Technique: Two-panel axial: CT | PSMA PET, [18F]PSMA-1007 tracer. acquired on Siemens Biograph mCT Flow 20.
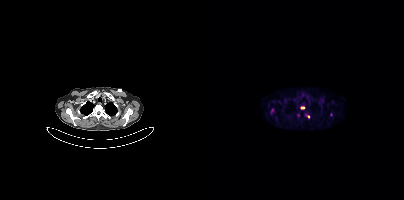
Findings: Coordinates are pixels of the whole 404×200 image, on the PET (right) panel. PSMA-avid tumor lesion bounding box (x0,y0,x1,y1): [271,108,274,113]. Small PSMA-avid foci (2 to 4 PET voxels across) near (center x, center y): (307, 116); (302, 107); (331, 114).